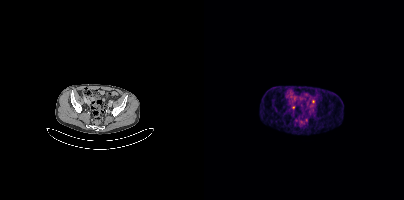
modality: PSMA PET/CT | tracer: [68Ga]Ga-PSMA-11 | view: axial
Coordinates are pixels of the whole 404×200 image, on the PET (right) panel. (showing 1 of 2 foci) Small PSMA-avid focus (2 to 4 PET voxels across) near (center x, center y): (313, 101).